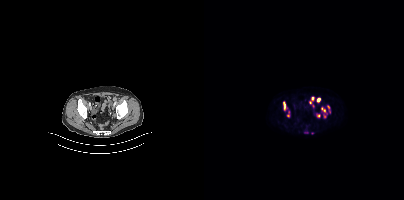
Coordinates are pixels of the whole 404×200 image, on the PET (right) panel. (showing 7 of 9 foci) PSMA-avid tumor lesion bounding boxes (x0, y0)-(x1, y1): (283, 102)-(285, 110); (287, 111)-(289, 116). Small PSMA-avid foci (2 to 4 PET voxels across) near (center x, center y): (318, 100); (312, 98); (324, 110); (318, 115); (328, 106).